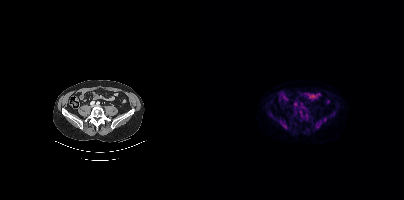
modality: PSMA PET/CT | tracer: 18F | view: axial
No tumor lesions annotated on this slice.